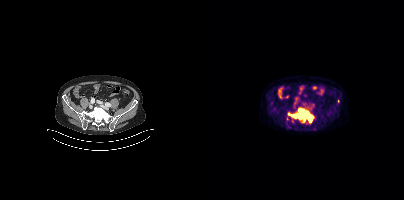
Coordinates are pixels of the whole 404×200 image, on the PET (right) panel. (showing 2 of 5 foci) PSMA-avid tumor lesion bounding box (x1, y1, x2, y2): x1=288 y1=108 x2=315 y2=123. Small PSMA-avid focus (2 to 4 PET voxels across) near (center x, center y): (338, 101).